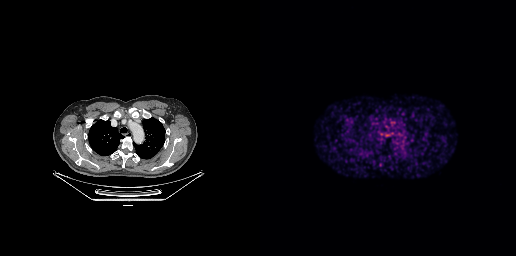
This slice has no annotated PSMA-avid lesion.
modality: PSMA PET/CT | tracer: 68Ga-PSMA | view: axial | PET matrix: 256×256